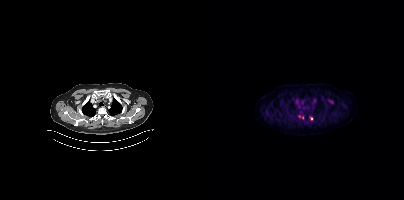
Technique: Paired axial CT (left) and PSMA PET (right), 18F-PSMA tracer. slice position z = -1170 mm. PET matrix 200×200, 4.1 mm in-plane voxel size.
Findings: Coordinates are pixels of the whole 404×200 image, on the PET (right) panel. PSMA-avid tumor lesion bounding box (x1, y1, x2, y2): x1=298 y1=115 x2=303 y2=118. Small PSMA-avid focus (2 to 4 PET voxels across) near (center x, center y): (311, 118).